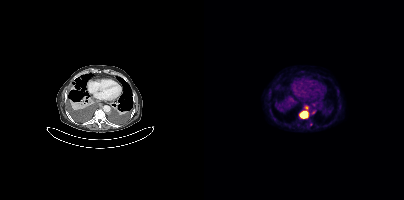
{"modality":"PSMA PET/CT","view":"axial","tracer":"18F-PSMA","image_size":[404,200],"boxes_on":"pet_panel","coord_format":"x0,y0,x1,y1","lesion_bboxes":[[300,111,307,118],[304,105,308,109]]}